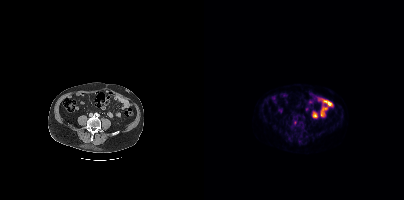
Paired axial CT (left) and PSMA PET (right), [18F]PSMA-1007 tracer. PET matrix 200×200, 4.1 mm in-plane voxel size. Coordinates are pixels of the whole 404×200 image, on the PET (right) panel. Small PSMA-avid focus (2 to 4 PET voxels across) near (center x, center y): (295, 122).